Left: CT. Right: PSMA PET, same axial level, 18F-PSMA tracer.
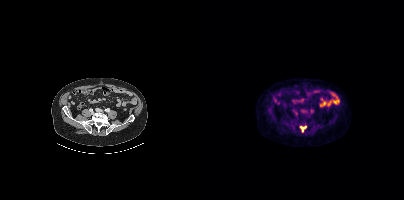
Coordinates are pixels of the whole 404×200 image, on the PET (right) panel. PSMA-avid tumor lesion bounding boxes:
| # | x0 | y0 | x1 | y1 |
|---|---|---|---|---|
| 1 | 300 | 126 | 306 | 132 |